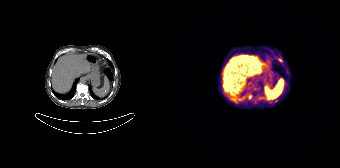
modality: PSMA PET/CT | tracer: [68Ga]Ga-PSMA-11 | view: axial
Coordinates are pixels of the whole 340×168 image, on the PET (right) panel. PSMA-avid tumor lesion bounding boxes (x0,y0,x1,y1): [247,95,251,99] [278,58,282,62].